Technique: Left: CT. Right: PSMA PET, same axial level, 18F tracer. slice position z = -377 mm.
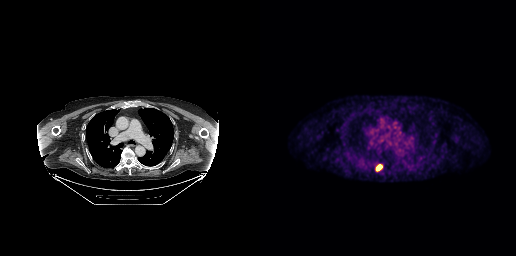
Findings: Coordinates are pixels of the whole 516×256 image, on the PET (right) panel. PSMA-avid tumor lesion bounding box (x0, y0)-(x1, y1): (375, 164)-(382, 171).